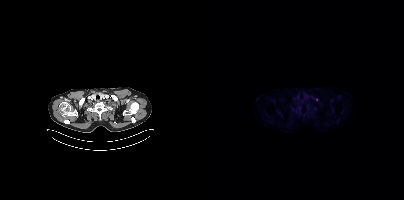
Coordinates are pixels of the whole 404×200 image, on the PET (right) panel. Small PSMA-avid focus (2 to 4 PET voxels across) near (center x, center y): (316, 99).
modality: PSMA PET/CT | tracer: [18F]PSMA-1007 | view: axial | PET matrix: 200×200